Paired axial CT (left) and PSMA PET (right), 18F tracer. Slice position z = -1264 mm.
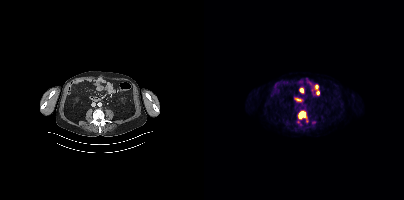
Coordinates are pixels of the whole 404×200 image, on the PET (right) panel. PSMA-avid tumor lesion bounding boxes:
| # | x0 | y0 | x1 | y1 |
|---|---|---|---|---|
| 1 | 298 | 112 | 305 | 119 |